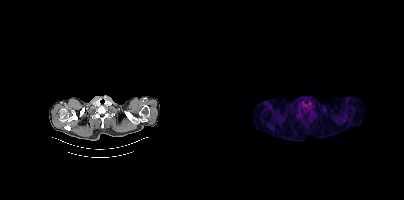
No tumor lesions annotated on this slice.